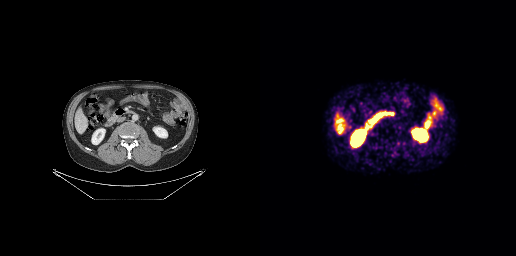
Two-panel axial: CT | PSMA PET, [68Ga]Ga-PSMA-11 tracer. Acquired on GE Discovery 690. No tumor lesions annotated on this slice.